An anonymization step blacked out a rectangle over the head in this scan. Paired axial CT (left) and PSMA PET (right), 68Ga tracer. Acquired on GE Discovery 690. Slice position z = -249 mm.
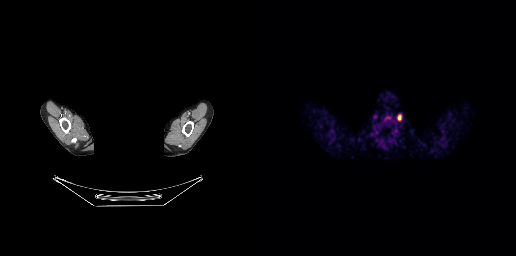
This slice has no annotated PSMA-avid lesion.